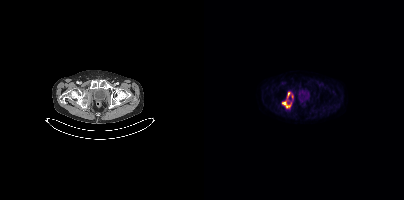
Left: CT. Right: PSMA PET, same axial level, [18F]PSMA-1007 tracer. Acquired on Siemens Biograph mCT Flow 20. PET matrix 200×200, 4.1 mm in-plane voxel size. Coordinates are pixels of the whole 404×200 image, on the PET (right) panel. PSMA-avid tumor lesion bounding box (x1, y1, x2, y2): x1=282 y1=92 x2=293 y2=107.